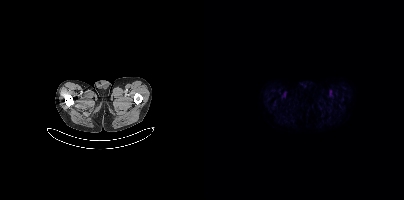
Technique: Paired axial CT (left) and PSMA PET (right), 18F-PSMA tracer. PET matrix 200×200, 4.1 mm in-plane voxel size.
Findings: Negative for PSMA-avid disease on this slice.